Paired axial CT (left) and PSMA PET (right), [68Ga]Ga-PSMA-11 tracer.
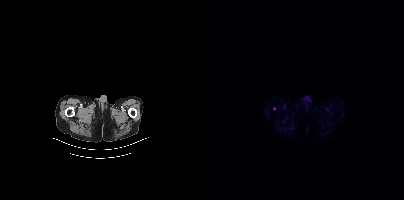
Only PSMA-avid lesion pieces thinner than 2 PET voxels on this slice (not listed).